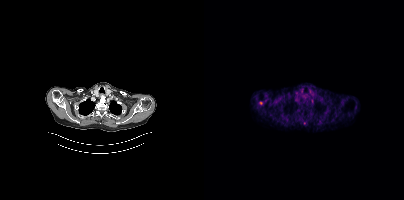
Coordinates are pixels of the whole 404×200 image, on the PET (right) panel. Small PSMA-avid focus (2 to 4 PET voxels across) near (center x, center y): (304, 122). Left: CT. Right: PSMA PET, same axial level, 18F tracer. Slice 347 of 427.